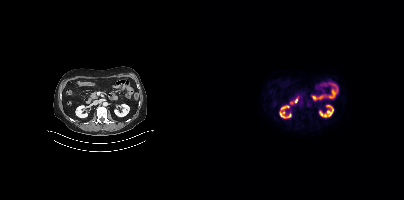
Technique: Left: CT. Right: PSMA PET, same axial level, [18F]PSMA-1007 tracer. slice 203 of 436.
Findings: This slice has no annotated PSMA-avid lesion.